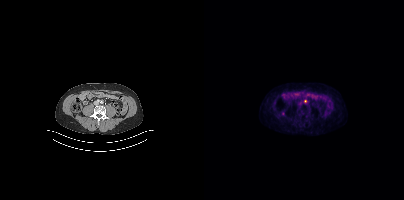
modality: PSMA PET/CT | tracer: [18F]PSMA-1007 | view: axial | PET matrix: 200×200
Coordinates are pixels of the whole 404×200 image, on the PET (right) panel. Small PSMA-avid focus (2 to 4 PET voxels across) near (center x, center y): (305, 101).